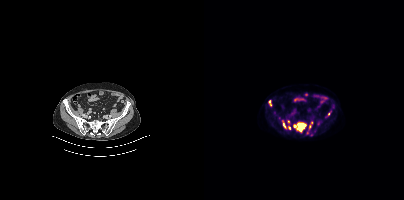
Coordinates are pixels of the whole 404×200 image, on the PET (right) panel. (showing 8 of 11 foci) PSMA-avid tumor lesion bounding boxes (x0, y0)-(x1, y1): (297, 122)-(306, 132); (283, 121)-(285, 127); (269, 100)-(271, 105). Small PSMA-avid foci (2 to 4 PET voxels across) near (center x, center y): (295, 126); (289, 127); (328, 114); (288, 121); (309, 126).